modality: PSMA PET/CT | tracer: 68Ga-PSMA | view: axial
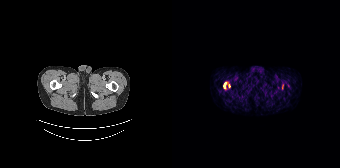
Coordinates are pixels of the whole 340×168 image, on the PET (right) panel. (showing 1 of 2 foci) PSMA-avid tumor lesion bounding box (x1, y1, x2, y2): x1=223 y1=82 x2=230 y2=89.